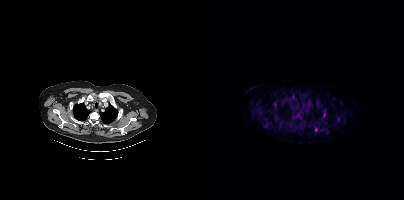
- Two-panel axial: CT | PSMA PET, 18F tracer
- slice 370 of 462
Findings: Coordinates are pixels of the whole 404×200 image, on the PET (right) panel. Small PSMA-avid foci (2 to 4 PET voxels across) near (center x, center y): (316, 129) / (324, 115).